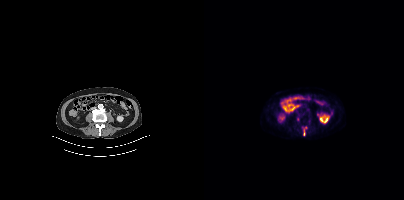
{"modality":"PSMA PET/CT","view":"axial","tracer":"18F","image_size":[404,200],"boxes_on":"pet_panel","coord_format":"x0,y0,x1,y1","partial":true,"lesion_bboxes":[]}